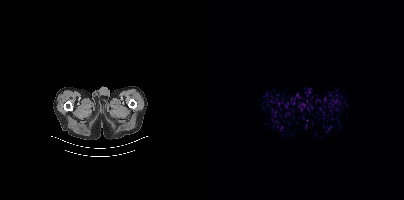
Paired axial CT (left) and PSMA PET (right), 18F-PSMA tracer. Acquired on Siemens Biograph mCT Flow 20. Slice position z = -1630 mm. PET matrix 200×200, 4.1 mm in-plane voxel size. No PSMA-avid tumor lesions on this slice.